modality: PSMA PET/CT | tracer: [68Ga]Ga-PSMA-11 | view: axial | PET matrix: 200×200
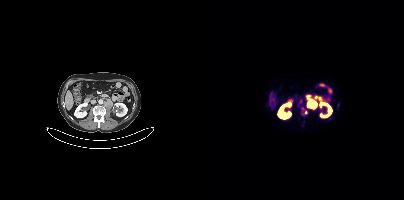
Coordinates are pixels of the whole 404×200 image, on the PET (right) panel. PSMA-avid tumor lesion bounding boxes (x1, y1, x2, y2): x1=298 y1=99 x2=302 y2=103; x1=301 y1=107 x2=306 y2=113; x1=337 y1=103 x2=339 y2=107.